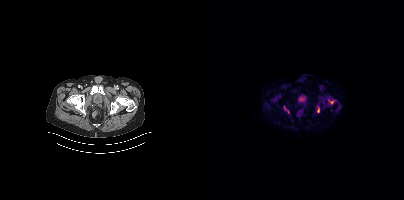
Findings: Coordinates are pixels of the whole 404×200 image, on the PET (right) panel. (showing 1 of 2 foci) Small PSMA-avid focus (2 to 4 PET voxels across) near (center x, center y): (331, 102).
Technique: Two-panel axial: CT | PSMA PET, 18F tracer. acquired on Siemens Biograph mCT Flow 20. PET matrix 200×200, 4.1 mm in-plane voxel size.